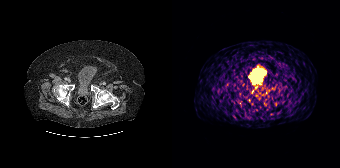
Coordinates are pixels of the whole 340×168 image, on the PET (right) panel. PSMA-avid tumor lesion bounding box (x0,y0,x1,y1): [255,86,261,94]. Small PSMA-avid focus (2 to 4 PET voxels across) near (center x, center y): (252, 91).